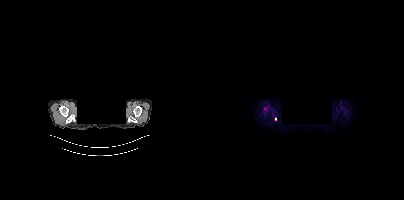
Two-panel axial: CT | PSMA PET, [18F]PSMA-1007 tracer. PET matrix 200×200, 4.1 mm in-plane voxel size. A rectangular block over the head has been blanked out for de-identification. Coordinates are pixels of the whole 404×200 image, on the PET (right) panel. (showing 1 of 2 foci) Small PSMA-avid focus (2 to 4 PET voxels across) near (center x, center y): (275, 118).